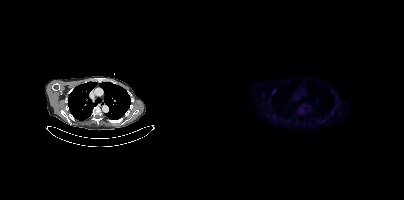
Coordinates are pixels of the whole 404×200 image, on the PET (right) panel. PSMA-avid tumor lesion bounding box (x0, y0)-(x1, y1): (299, 108)-(303, 112). Small PSMA-avid foci (2 to 4 PET voxels across) near (center x, center y): (274, 91) / (335, 99).
modality: PSMA PET/CT | tracer: 18F | view: axial | PET matrix: 200×200